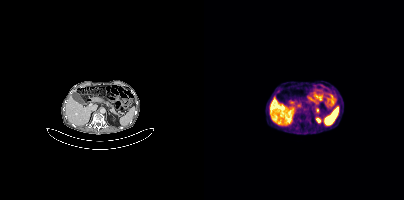
Coordinates are pixels of the whole 404×200 image, on the PET (right) panel. PSMA-avid tumor lesion bounding box (x0,y0,x1,y1): [316,108,319,112].